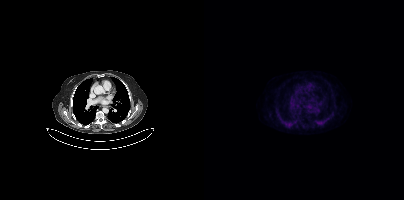
{"modality":"PSMA PET/CT","view":"axial","tracer":"18F-PSMA","image_size":[404,200],"boxes_on":"pet_panel","coord_format":"x0,y0,x1,y1","psma_avid_lesions":false}